Technique: Left: CT. Right: PSMA PET, same axial level, [68Ga]Ga-PSMA-11 tracer.
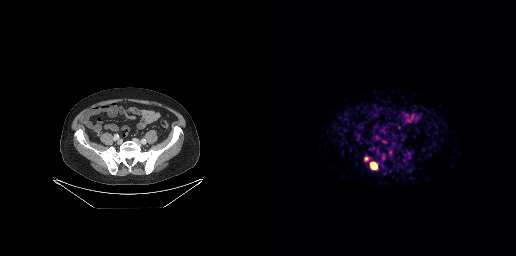
Findings: Coordinates are pixels of the whole 516×256 image, on the PET (right) panel. PSMA-avid tumor lesion bounding box (x1, y1, x2, y2): x1=370 y1=162 x2=377 y2=169.